Technique: Left: CT. Right: PSMA PET, same axial level, [18F]PSMA-1007 tracer. slice 230 of 391. PET matrix 200×200, 4.1 mm in-plane voxel size.
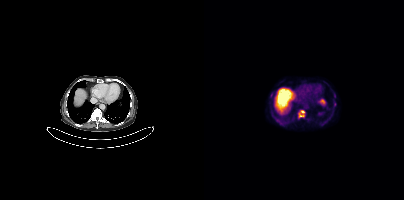
Findings: Coordinates are pixels of the whole 404×200 image, on the PET (right) panel. PSMA-avid tumor lesion bounding box (x0, y0)-(x1, y1): (298, 110)-(305, 117).